Technique: Paired axial CT (left) and PSMA PET (right), [18F]PSMA-1007 tracer. acquired on GE Discovery 690. slice position z = -769 mm. PET matrix 256×256, 2.7 mm in-plane voxel size.
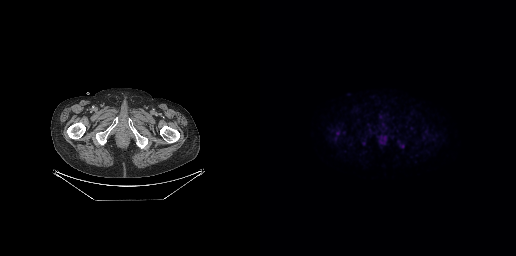
Findings: Coordinates are pixels of the whole 516×256 image, on the PET (right) panel. (showing 1 of 2 foci) Small PSMA-avid focus (2 to 4 PET voxels across) near (center x, center y): (402, 146).